modality: PSMA PET/CT | tracer: 18F-PSMA | view: axial
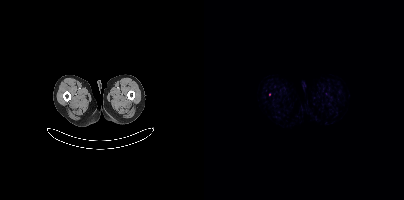
Coordinates are pixels of the whole 404×200 image, on the PET (right) panel. Small PSMA-avid focus (2 to 4 PET voxels across) near (center x, center y): (269, 94).